modality: PSMA PET/CT | tracer: 18F-PSMA | view: axial | PET matrix: 200×200
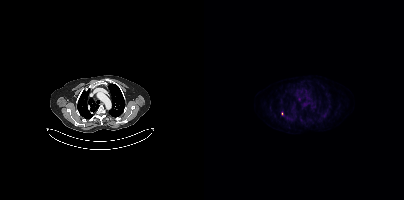
Coordinates are pixels of the whole 404×200 image, on the PET (right) panel. (showing 1 of 2 foci) Small PSMA-avid focus (2 to 4 PET voxels across) near (center x, center y): (299, 99).